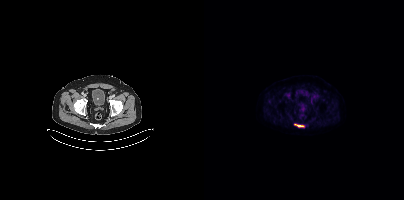
{"image_size":[404,200],"boxes_on":"pet_panel","coord_format":"x0,y0,x1,y1","lesion_bboxes":[[294,124,304,127]],"modality":"PSMA PET/CT","view":"axial","tracer":"[18F]PSMA-1007"}